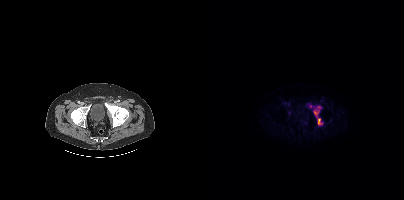
Two-panel axial: CT | PSMA PET, [18F]PSMA-1007 tracer. Coordinates are pixels of the whole 404×200 image, on the PET (right) panel. PSMA-avid tumor lesion bounding box (x0,y0,x1,y1): [314,109,322,125]. Small PSMA-avid foci (2 to 4 PET voxels across) near (center x, center y): (318, 107); (310, 106).